- Left: CT. Right: PSMA PET, same axial level, [18F]PSMA-1007 tracer
- acquired on Siemens Biograph mCT Flow 20
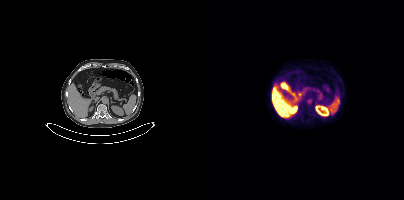
Findings: This slice has no annotated PSMA-avid lesion.